Two-panel axial: CT | PSMA PET, [18F]PSMA-1007 tracer. Slice 189 of 427.
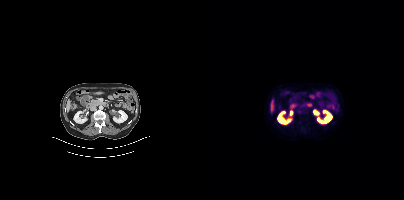
No tumor lesions annotated on this slice.